modality: PSMA PET/CT | tracer: 18F-PSMA | view: axial
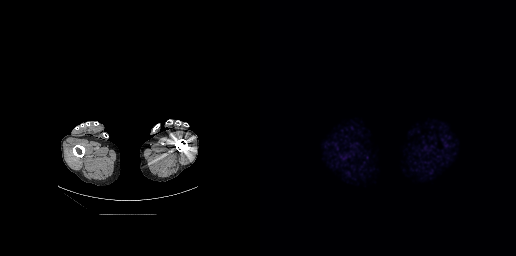
This slice has no annotated PSMA-avid lesion.